- Left: CT. Right: PSMA PET, same axial level, 18F tracer
- slice position z = -38 mm
- PET matrix 200×200, 4.1 mm in-plane voxel size
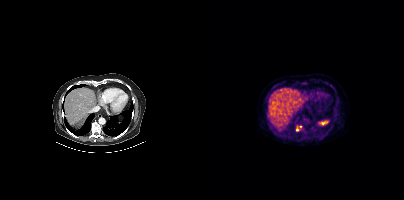
Findings: Coordinates are pixels of the whole 404×200 image, on the PET (right) panel. (showing 2 of 3 foci) PSMA-avid tumor lesion bounding box (x1, y1, x2, y2): x1=296 y1=127 x2=298 y2=131. Small PSMA-avid focus (2 to 4 PET voxels across) near (center x, center y): (300, 126).